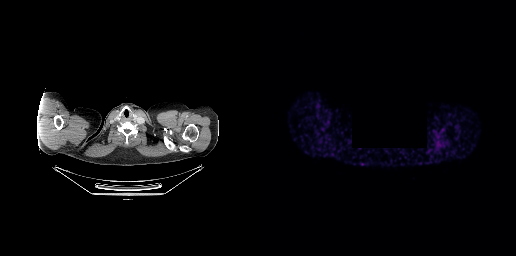
modality: PSMA PET/CT | tracer: [68Ga]Ga-PSMA-11 | view: axial | PET matrix: 256×256 | de-identification: region blacked out before release
No tumor lesions annotated on this slice.